Left: CT. Right: PSMA PET, same axial level, 18F-PSMA tracer. Slice position z = -182 mm. PET matrix 200×200, 4.1 mm in-plane voxel size.
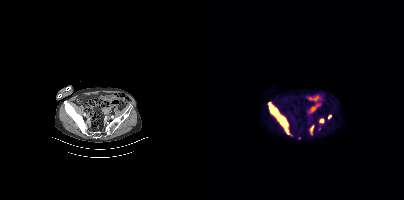
Coordinates are pixels of the whole 404×200 image, on the PET (right) panel. (showing 5 of 6 foci) PSMA-avid tumor lesion bounding boxes (x0,y0,x1,y1): [268,102,291,135] [309,125,314,134] [319,118,323,122] [328,114,331,119]. Small PSMA-avid focus (2 to 4 PET voxels across) near (center x, center y): (319, 128).